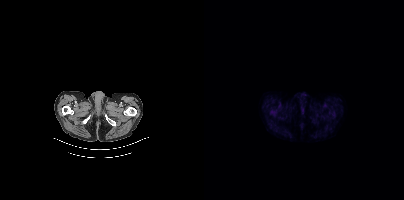
- Left: CT. Right: PSMA PET, same axial level, 18F-PSMA tracer
- acquired on Siemens Biograph mCT Flow 20
- slice 47 of 452
- PET matrix 200×200, 4.1 mm in-plane voxel size
Findings: Negative for PSMA-avid disease on this slice.